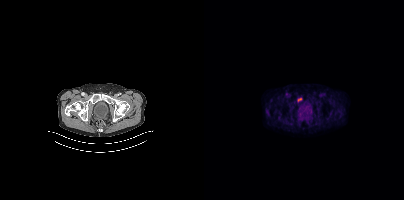
{"modality":"PSMA PET/CT","view":"axial","tracer":"[18F]PSMA-1007","image_size":[404,200],"boxes_on":"pet_panel","coord_format":"x0,y0,x1,y1","lesion_bboxes":[],"small_foci_centers":[[299,99]]}